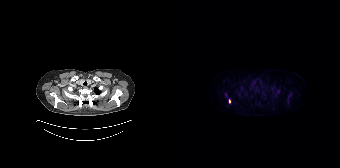
Coordinates are pixels of the whole 340×168 image, on the PET (right) panel. PSMA-avid tumor lesion bounding box (x0,y0,x1,y1): [228,99,231,103]. Small PSMA-avid focus (2 to 4 PET voxels across) near (center x, center y): (225, 94).